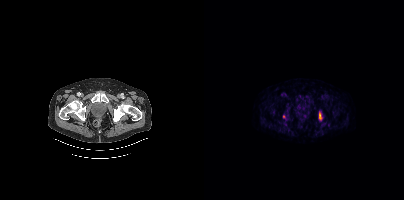
Left: CT. Right: PSMA PET, same axial level, 18F-PSMA tracer. Acquired on Siemens Biograph mCT Flow 20. Slice position z = -959 mm. PET matrix 200×200, 4.1 mm in-plane voxel size.
Coordinates are pixels of the whole 404×200 image, on the PET (right) panel. PSMA-avid tumor lesion bounding boxes:
| # | x0 | y0 | x1 | y1 |
|---|---|---|---|---|
| 1 | 319 | 112 | 321 | 119 |
Small PSMA-avid focus (2 to 4 PET voxels across) near (center x, center y): (283, 116).